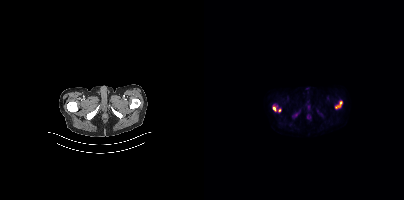
Paired axial CT (left) and PSMA PET (right), [18F]PSMA-1007 tracer. Coordinates are pixels of the whole 404×200 image, on the PET (right) panel. (showing 3 of 4 foci) PSMA-avid tumor lesion bounding boxes (x0, y0)-(x1, y1): (335, 101)-(342, 108) / (273, 104)-(277, 111). Small PSMA-avid focus (2 to 4 PET voxels across) near (center x, center y): (279, 110).